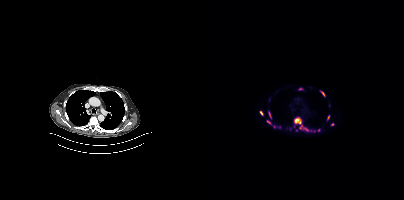
{"modality":"PSMA PET/CT","view":"axial","tracer":"18F","image_size":[404,200],"boxes_on":"pet_panel","coord_format":"x0,y0,x1,y1","partial":true,"lesion_bboxes":[[294,117,302,128],[320,91,325,96],[268,111,271,117],[260,111,263,115],[303,128,308,130],[327,115,329,119]],"small_foci_centers":[[268,121],[332,124],[318,130],[300,88],[314,131]]}